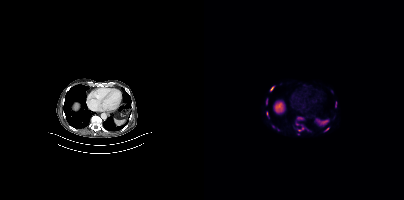
- Two-panel axial: CT | PSMA PET, 18F tracer
- PET matrix 200×200, 4.1 mm in-plane voxel size
Findings: Coordinates are pixels of the whole 404×200 image, on the PET (right) panel. (showing 5 of 10 foci) PSMA-avid tumor lesion bounding boxes (x1, y1, x2, y2): x1=298 y1=127 x2=303 y2=131 | x1=298 y1=117 x2=302 y2=119 | x1=266 y1=99 x2=267 y2=104. Small PSMA-avid foci (2 to 4 PET voxels across) near (center x, center y): (271, 88) | (327, 129).